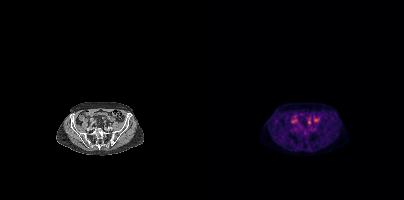
{"image_size":[404,200],"boxes_on":"pet_panel","coord_format":"x0,y0,x1,y1","lesion_bboxes":[],"small_foci_centers":[[331,117]],"modality":"PSMA PET/CT","view":"axial","tracer":"18F"}